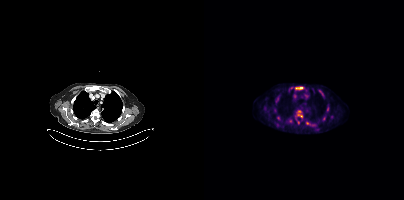
modality: PSMA PET/CT | tracer: 18F-PSMA | view: axial
Coordinates are pixels of the whole 404×200 image, on the PET (right) panel. (showing 5 of 9 foci) PSMA-avid tumor lesion bounding boxes (x0, y0)-(x1, y1): (295, 86)-(304, 89) | (320, 92)-(323, 96) | (276, 98)-(278, 102) | (298, 114)-(302, 117). Small PSMA-avid focus (2 to 4 PET voxels across) near (center x, center y): (299, 111).